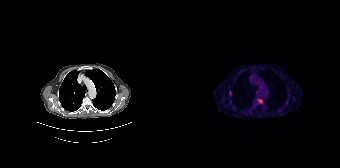
Coordinates are pixels of the whole 340×168 image, on the PET (right) panel. (showing 2 of 4 foci) PSMA-avid tumor lesion bounding boxes (x0,y0,x1,y1): [257,98,262,103]; [229,91,231,95]. Two-panel axial: CT | PSMA PET, [68Ga]Ga-PSMA-11 tracer. Acquired on Siemens Biograph 64-4R TruePoint. Slice 147 of 195. PET matrix 168×168, 4.1 mm in-plane voxel size.